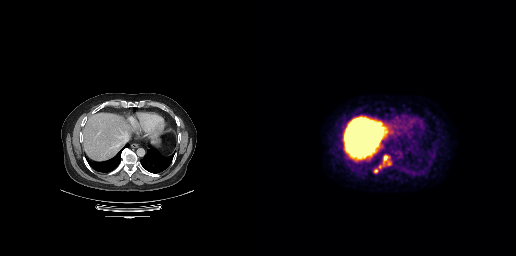
Coordinates are pixels of the whole 516×256 image, on the PET (right) panel. (showing 2 of 4 foci) PSMA-avid tumor lesion bounding box (x0,y0,x1,y1): [384,155,387,160]. Small PSMA-avid focus (2 to 4 PET voxels across) near (center x, center y): (376, 171). Left: CT. Right: PSMA PET, same axial level, [18F]PSMA-1007 tracer. Slice position z = -344 mm.